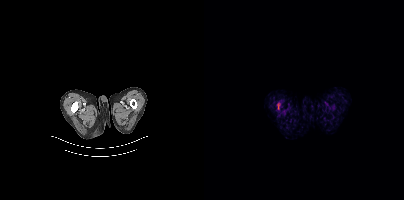
Coordinates are pixels of the whole 404×200 image, on the PET (right) panel. PSMA-avid tumor lesion bounding box (x0, y0)-(x1, y1): (277, 102)-(280, 110).